modality: PSMA PET/CT | tracer: 18F-PSMA | view: axial | PET matrix: 256×256 | deidentification: face masked with black rectangle
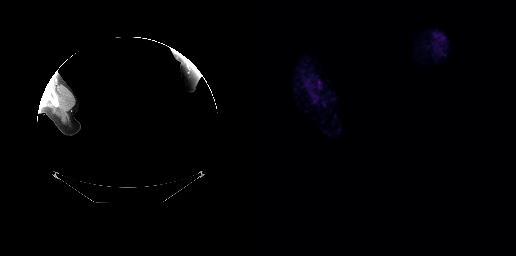
No PSMA-avid tumor lesions on this slice.